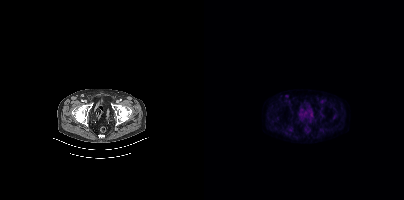
Coordinates are pixels of the whole 404×200 image, on the PET (right) panel. Small PSMA-avid focus (2 to 4 PET voxels across) near (center x, center y): (286, 95). Left: CT. Right: PSMA PET, same axial level, 18F tracer. Slice 67 of 429. PET matrix 200×200, 4.1 mm in-plane voxel size.